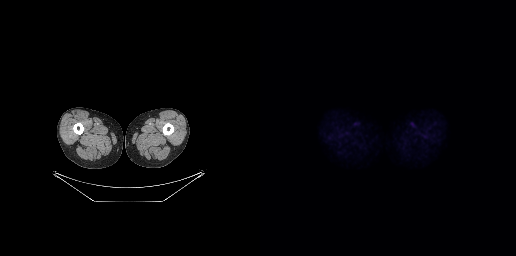
- Left: CT. Right: PSMA PET, same axial level, 18F tracer
- acquired on GE Discovery 690
Findings: No tumor lesions annotated on this slice.